The face region was removed for patient privacy by blanking a rectangle over the head. Two-panel axial: CT | PSMA PET, 18F tracer. PET matrix 200×200, 4.1 mm in-plane voxel size.
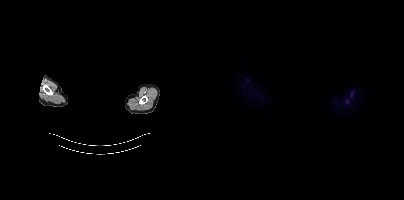
Coordinates are pixels of the whole 404×200 image, on the PET (right) panel. Small PSMA-avid focus (2 to 4 PET voxels across) near (center x, center y): (347, 101).